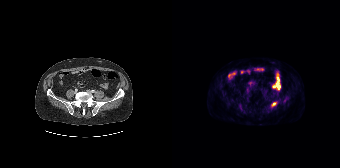
- Two-panel axial: CT | PSMA PET, 18F-PSMA tracer
- slice 71 of 195
Findings: Coordinates are pixels of the whole 340×168 image, on the PET (right) panel. Small PSMA-avid focus (2 to 4 PET voxels across) near (center x, center y): (273, 103).